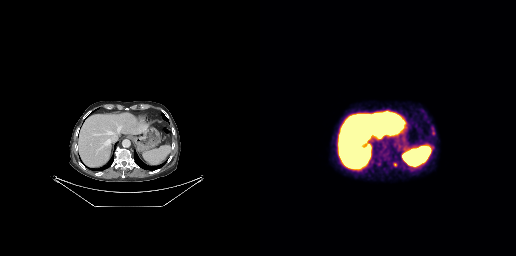
Coordinates are pixels of the whole 516×256 image, on the PET (right) panel. PSMA-avid tumor lesion bounding boxes (x0,y0,x1,y1): [383,152,388,159], [393,162,397,166], [385,110,389,112]. Small PSMA-avid foci (2 to 4 PET voxels across) near (center x, center y): (433, 132), (432, 128), (388, 158).